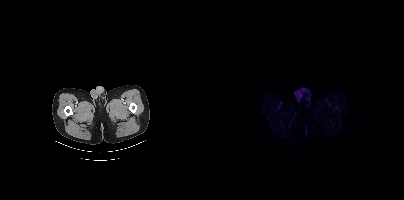
modality: PSMA PET/CT | tracer: 18F-PSMA | view: axial | PET matrix: 200×200
This slice has no annotated PSMA-avid lesion.